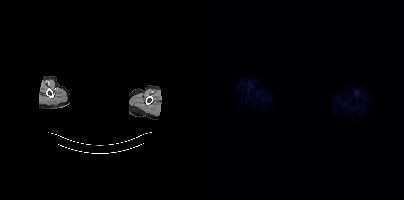
{"modality":"PSMA PET/CT","view":"axial","tracer":"[18F]PSMA-1007","image_size":[404,200],"boxes_on":"pet_panel","coord_format":"x0,y0,x1,y1","psma_avid_lesions":false,"deidentification":"rectangular block over head set to black"}